- Left: CT. Right: PSMA PET, same axial level, [68Ga]Ga-PSMA-11 tracer
- acquired on Siemens Biograph mCT Flow 20
- slice 75 of 409
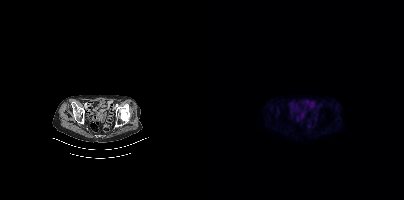
Findings: Negative for PSMA-avid disease on this slice.